Left: CT. Right: PSMA PET, same axial level, [18F]PSMA-1007 tracer. Slice 350 of 413.
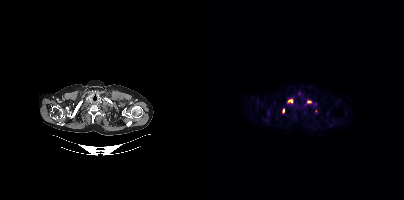
Coordinates are pixels of the whole 404×200 image, on the PET (right) panel. PSMA-avid tumor lesion bounding boxes (partial; 1 more focus not listed):
| # | x0 | y0 | x1 | y1 |
|---|---|---|---|---|
| 1 | 287 | 99 | 292 | 103 |
| 2 | 305 | 100 | 311 | 104 |
| 3 | 282 | 108 | 284 | 113 |